- Left: CT. Right: PSMA PET, same axial level, 18F-PSMA tracer
- acquired on Siemens Biograph mCT Flow 20
- slice position z = -572 mm
- PET matrix 200×200, 4.1 mm in-plane voxel size
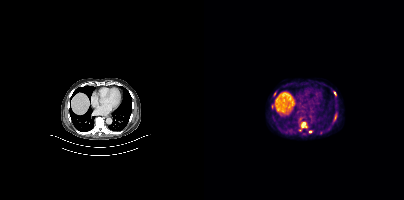
Findings: Coordinates are pixels of the whole 404×200 image, on the PET (right) panel. (showing 4 of 7 foci) PSMA-avid tumor lesion bounding boxes (x0, y0)-(x1, y1): (301, 122)-(307, 128); (334, 91)-(336, 95). Small PSMA-avid foci (2 to 4 PET voxels across) near (center x, center y): (310, 131); (274, 93).